Left: CT. Right: PSMA PET, same axial level, 68Ga tracer.
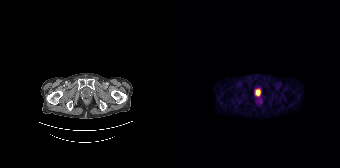
Negative for PSMA-avid disease on this slice.